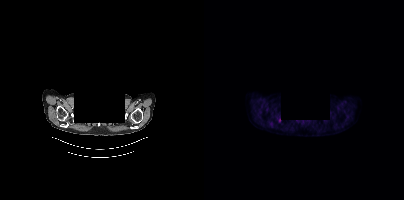
An anonymization step blacked out a rectangle over the head in this scan.
Coordinates are pixels of the whole 404×200 image, on the PET (right) panel. PSMA-avid tumor lesion bounding box (x0,y0,x1,y1): [278,118,280,122].